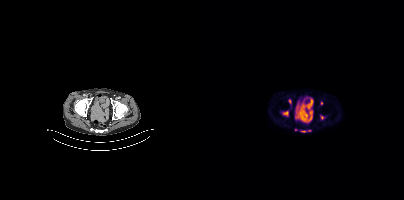
Coordinates are pixels of the whole 404×200 image, on the PET (right) panel. (showing 6 of 7 foci) PSMA-avid tumor lesion bounding boxes (x1, y1, x2, y2): x1=283 y1=111 x2=288 y2=115; x1=301 y1=131 x2=305 y2=132. Small PSMA-avid foci (2 to 4 PET voxels across) near (center x, center y): (289, 101); (321, 103); (295, 129); (309, 130).